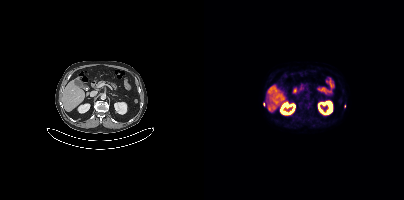
Coordinates are pixels of the whole 404×200 image, on the PET (right) panel. (showing 1 of 3 foci) Small PSMA-avid focus (2 to 4 PET voxels across) near (center x, center y): (308, 107).